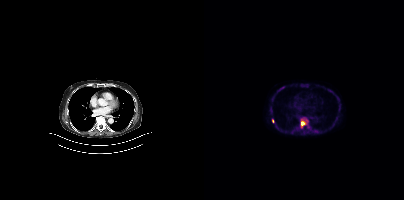
Technique: Left: CT. Right: PSMA PET, same axial level, 18F tracer. slice 249 of 401. PET matrix 200×200, 4.1 mm in-plane voxel size.
Findings: Coordinates are pixels of the whole 404×200 image, on the PET (right) panel. PSMA-avid tumor lesion bounding boxes (x0, y0)-(x1, y1): (301, 117)-(309, 126) / (280, 87)-(284, 89). Small PSMA-avid focus (2 to 4 PET voxels across) near (center x, center y): (272, 121).